Technique: Left: CT. Right: PSMA PET, same axial level, 68Ga-PSMA tracer. acquired on GE Discovery 690. slice position z = -396 mm.
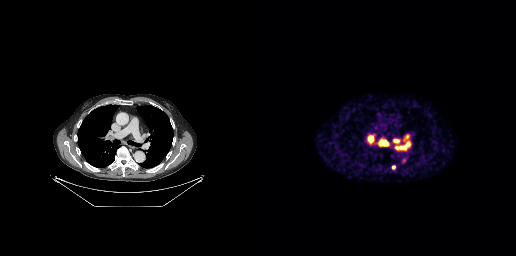
Findings: Coordinates are pixels of the whole 516×256 image, on the PET (right) panel. PSMA-avid tumor lesion bounding boxes (x0, y0)-(x1, y1): (396, 141)-(410, 149) | (379, 140)-(388, 145) | (367, 135)-(373, 143) | (392, 165)-(395, 169) | (393, 139)-(398, 142). Small PSMA-avid focus (2 to 4 PET voxels across) near (center x, center y): (407, 136).